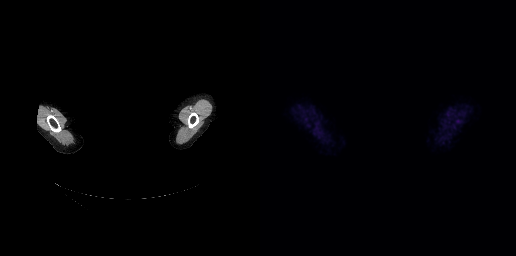
Findings: No PSMA-avid tumor lesions on this slice.
- head region blanked for anonymization (face removed)
- Paired axial CT (left) and PSMA PET (right), 18F tracer
- acquired on GE Discovery 690